- Left: CT. Right: PSMA PET, same axial level, [18F]PSMA-1007 tracer
- PET matrix 200×200, 4.1 mm in-plane voxel size
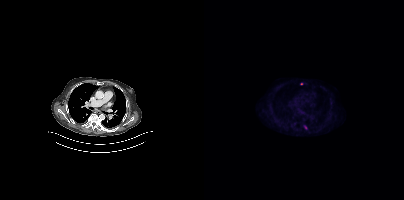
Findings: Coordinates are pixels of the whole 404×200 image, on the PET (right) panel. Small PSMA-avid foci (2 to 4 PET voxels across) near (center x, center y): (305, 127) | (301, 83).